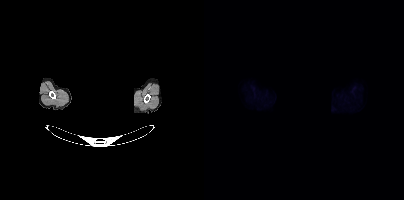
No PSMA-avid tumor lesions on this slice. A rectangle over the head was blacked out to remove identifiable facial features. Left: CT. Right: PSMA PET, same axial level, 18F tracer. Acquired on Siemens Biograph mCT Flow 20. Slice 376 of 421.